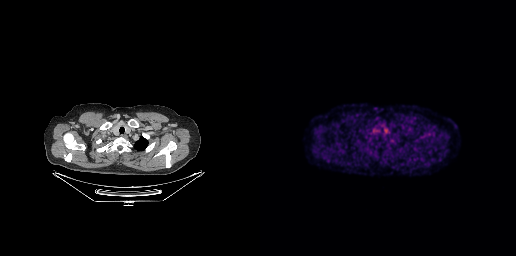
- Left: CT. Right: PSMA PET, same axial level, 18F-PSMA tracer
Findings: No tumor lesions annotated on this slice.